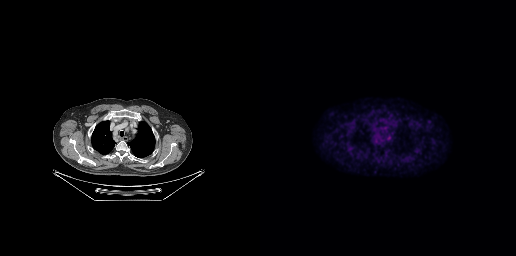
Negative for PSMA-avid disease on this slice.